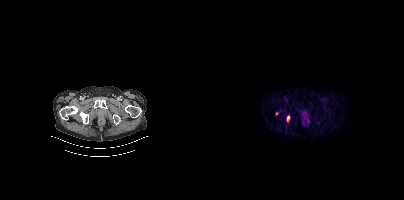
Coordinates are pixels of the whole 404×200 image, on the PET (right) panel. PSMA-avid tumor lesion bounding box (x1, y1, x2, y2): x1=287 y1=115 x2=289 y2=122. Small PSMA-avid focus (2 to 4 PET voxels across) near (center x, center y): (276, 113).